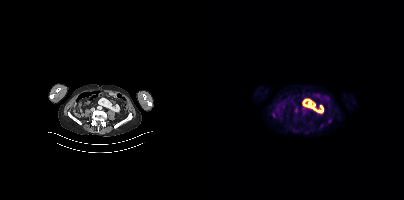
- Paired axial CT (left) and PSMA PET (right), 18F tracer
- slice 135 of 421
Findings: This slice has no annotated PSMA-avid lesion.